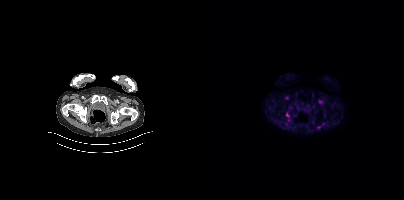
- Paired axial CT (left) and PSMA PET (right), 18F-PSMA tracer
- acquired on Siemens Biograph mCT Flow 20
Findings: Coordinates are pixels of the whole 404×200 image, on the PET (right) panel. Small PSMA-avid focus (2 to 4 PET voxels across) near (center x, center y): (287, 114).